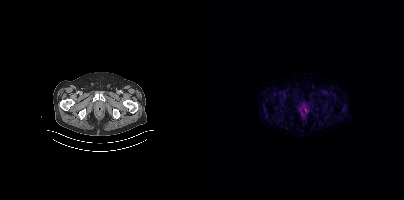
Technique: Left: CT. Right: PSMA PET, same axial level, 68Ga-PSMA tracer. acquired on Siemens Biograph mCT Flow 20.
Findings: No PSMA-avid tumor lesions on this slice.